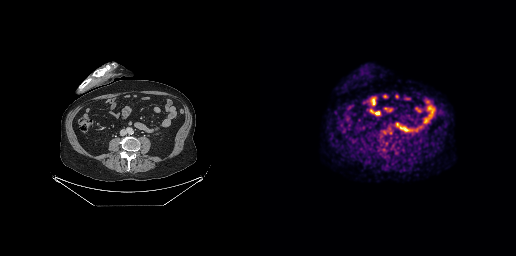
{"modality":"PSMA PET/CT","view":"axial","tracer":"[18F]PSMA-1007","image_size":[516,256],"boxes_on":"pet_panel","coord_format":"x0,y0,x1,y1","psma_avid_lesions":false}